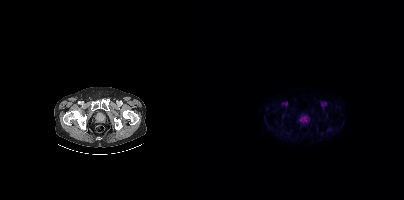
{"modality":"PSMA PET/CT","view":"axial","tracer":"18F-PSMA","image_size":[404,200],"boxes_on":"pet_panel","coord_format":"x0,y0,x1,y1","psma_avid_lesions":false}